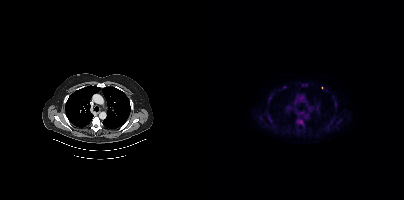
{"image_size":[404,200],"boxes_on":"pet_panel","coord_format":"x0,y0,x1,y1","lesion_bboxes":[[296,119,304,128],[271,120,277,126],[334,102,337,106]],"small_foci_centers":[[304,84],[270,95],[268,114],[269,101],[284,87],[335,109],[322,87]],"modality":"PSMA PET/CT","view":"axial","tracer":"[18F]PSMA-1007"}